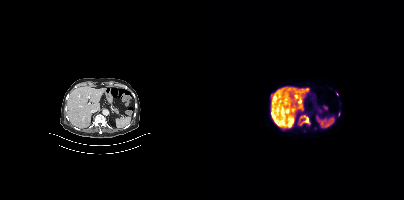
Two-panel axial: CT | PSMA PET, 18F-PSMA tracer. Acquired on Siemens Biograph mCT Flow 20. Coordinates are pixels of the whole 404×200 image, on the PET (right) panel. (showing 6 of 7 foci) PSMA-avid tumor lesion bounding boxes (x1, y1, x2, y2): x1=277 y1=107 x2=290 y2=114 / x1=271 y1=113 x2=278 y2=122 / x1=305 y1=117 x2=308 y2=122. Small PSMA-avid foci (2 to 4 PET voxels across) near (center x, center y): (306, 89) / (300, 89) / (338, 114).